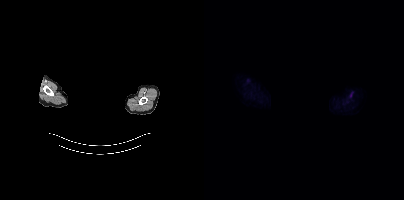
A rectangular block over the head has been blanked out for de-identification.
No tumor lesions annotated on this slice.